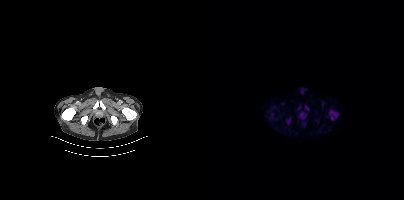
Coordinates are pixels of the whole 404×200 image, on the PET (right) panel. PSMA-avid tumor lesion bounding boxes:
| # | x0 | y0 | x1 | y1 |
|---|---|---|---|---|
| 1 | 329 | 110 | 338 | 120 |
| 2 | 286 | 118 | 290 | 123 |
Paired axial CT (left) and PSMA PET (right), 18F-PSMA tracer. Acquired on Siemens Biograph mCT Flow 20. Slice 65 of 427. PET matrix 200×200, 4.1 mm in-plane voxel size.